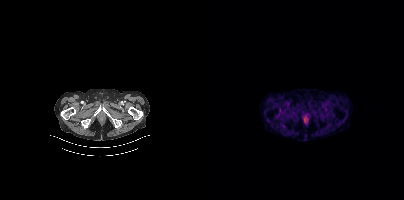
Findings: Negative for PSMA-avid disease on this slice.
- Left: CT. Right: PSMA PET, same axial level, 68Ga tracer